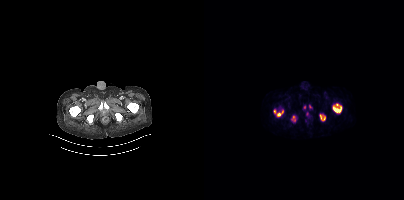
This slice has no annotated PSMA-avid lesion. Left: CT. Right: PSMA PET, same axial level, 68Ga-PSMA tracer. Slice position z = 358 mm. PET matrix 200×200, 4.1 mm in-plane voxel size.